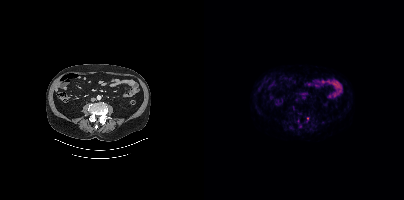
Only PSMA-avid lesion pieces thinner than 2 PET voxels on this slice (not listed).
modality: PSMA PET/CT | tracer: 18F-PSMA | view: axial